Paired axial CT (left) and PSMA PET (right), [18F]PSMA-1007 tracer. Acquired on Siemens Biograph mCT Flow 20.
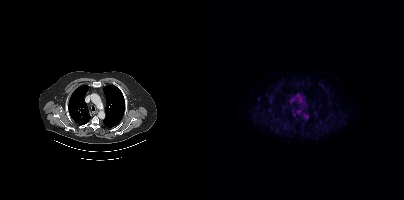
This slice has no annotated PSMA-avid lesion.